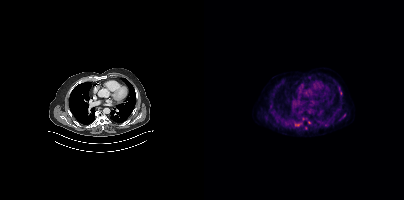
Left: CT. Right: PSMA PET, same axial level, 18F-PSMA tracer. Slice position z = -1036 mm. PET matrix 200×200, 4.1 mm in-plane voxel size. Coordinates are pixels of the whole 404×200 image, on the PET (right) panel. (showing 4 of 6 foci) PSMA-avid tumor lesion bounding boxes (x0, y0)-(x1, y1): (295, 124)-(299, 126); (340, 91)-(342, 95). Small PSMA-avid foci (2 to 4 PET voxels across) near (center x, center y): (309, 122); (305, 128).